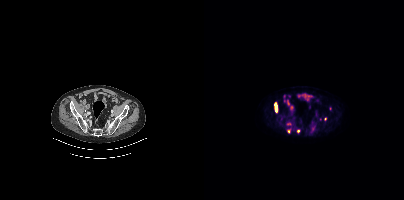
Coordinates are pixels of the whole 404×200 image, on the PET (right) panel. (showing 2 of 5 foci) PSMA-avid tumor lesion bounding box (x1, y1, x2, y2): x1=274 y1=102 x2=277 y2=112. Small PSMA-avid focus (2 to 4 PET voxels across) near (center x, center y): (288, 131).